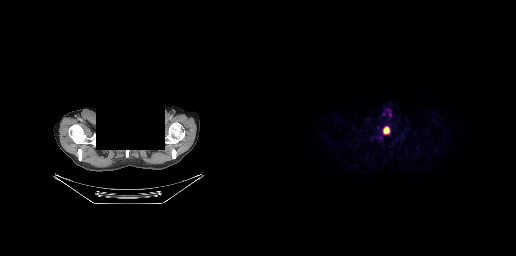
Coordinates are pixels of the whole 516×256 image, on the PET (right) panel. PSMA-avid tumor lesion bounding box (x0,y0,x1,y1): [383,126,390,134]. A rectangular block over the head has been blanked out for de-identification. Paired axial CT (left) and PSMA PET (right), 18F tracer.